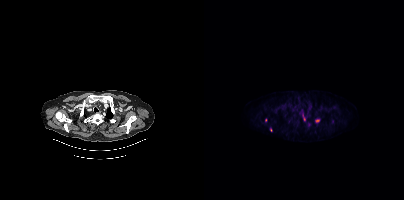
- Paired axial CT (left) and PSMA PET (right), [18F]PSMA-1007 tracer
- acquired on Siemens Biograph mCT Flow 20
- slice position z = -868 mm
- PET matrix 200×200, 4.1 mm in-plane voxel size
Findings: Coordinates are pixels of the whole 404×200 image, on the PET (right) panel. PSMA-avid tumor lesion bounding box (x0,y0,x1,y1): [315,119,319,122]. Small PSMA-avid foci (2 to 4 PET voxels across) near (center x, center y): (304, 119); (265, 120); (270, 130); (302, 114).